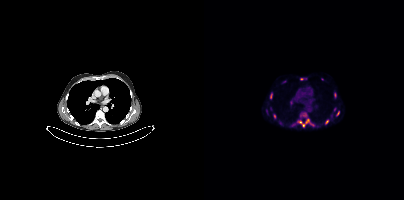
Findings: Coordinates are pixels of the whole 404×200 image, on the PET (right) panel. (showing 8 of 10 foci) PSMA-avid tumor lesion bounding boxes (x1, y1, x2, y2): x1=297 y1=114 x2=312 y2=127 / x1=270 y1=93 x2=272 y2=99 / x1=325 y1=119 x2=328 y2=124 / x1=336 y1=111 x2=339 y2=116 / x1=334 y1=93 x2=336 y2=97 / x1=273 y1=114 x2=276 y2=118. Small PSMA-avid foci (2 to 4 PET voxels across) near (center x, center y): (301, 78) / (334, 109).
- Paired axial CT (left) and PSMA PET (right), 18F-PSMA tracer
- slice position z = -1078 mm
- PET matrix 200×200, 4.1 mm in-plane voxel size